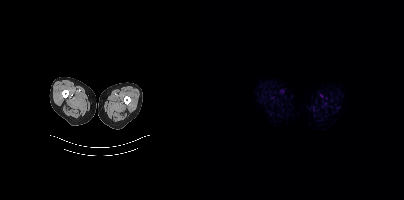
Findings: No PSMA-avid tumor lesions on this slice.
- Two-panel axial: CT | PSMA PET, 18F tracer
- acquired on Siemens Biograph mCT Flow 20
- PET matrix 200×200, 4.1 mm in-plane voxel size